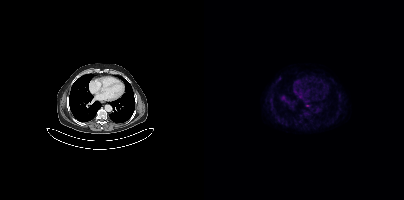
Coordinates are pixels of the whole 404×200 image, on the PET (right) panel. Small PSMA-avid focus (2 to 4 PET voxels across) near (center x, center y): (306, 105).